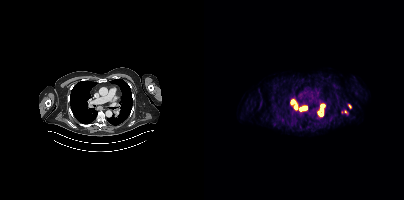
- Paired axial CT (left) and PSMA PET (right), 68Ga tracer
Findings: Coordinates are pixels of the whole 404×200 image, on the PET (right) panel. (showing 5 of 7 foci) PSMA-avid tumor lesion bounding boxes (x1, y1, x2, y2): x1=318 y1=108 x2=323 y2=115; x1=291 y1=101 x2=297 y2=109; x1=300 y1=106 x2=306 y2=110. Small PSMA-avid foci (2 to 4 PET voxels across) near (center x, center y): (322, 105); (345, 111).